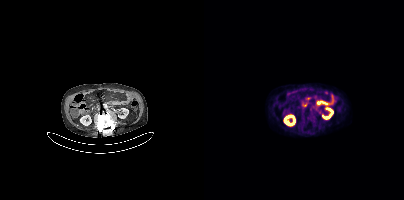
Only PSMA-avid lesion pieces thinner than 2 PET voxels on this slice (not listed).